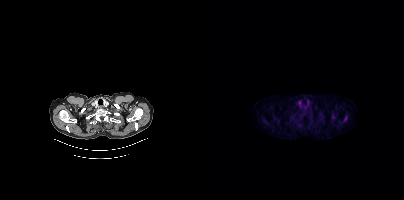
modality: PSMA PET/CT | tracer: 18F-PSMA | view: axial
Coordinates are pixels of the whole 404×200 image, on the PET (right) panel. PSMA-avid tumor lesion bounding boxes (x0, y0)-(x1, y1): (343, 115)-(347, 121); (332, 114)-(335, 119).